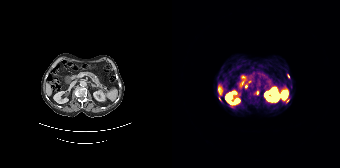
Paired axial CT (left) and PSMA PET (right), 68Ga-PSMA tracer. Coordinates are pixels of the whole 340×168 image, on the PET (right) panel. (showing 5 of 6 foci) Small PSMA-avid foci (2 to 4 PET voxels across) near (center x, center y): (257, 92) | (219, 98) | (288, 76) | (249, 81) | (287, 102).